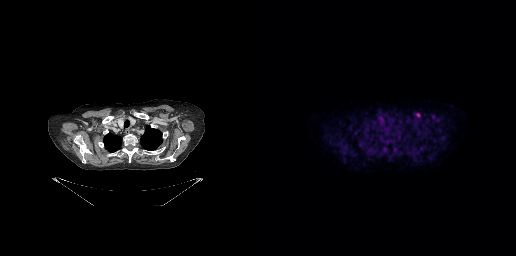
modality: PSMA PET/CT | tracer: 18F | view: axial | PET matrix: 256×256
Coordinates are pixels of the whole 516×256 image, on the PET (right) panel. Small PSMA-avid focus (2 to 4 PET voxels across) near (center x, center y): (418, 115).